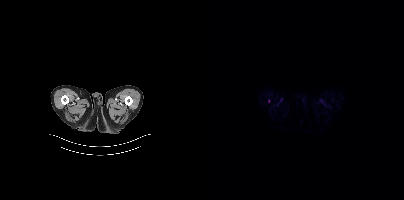
Left: CT. Right: PSMA PET, same axial level, 18F-PSMA tracer. Acquired on Siemens Biograph mCT Flow 20. Slice 23 of 423. PET matrix 200×200, 4.1 mm in-plane voxel size. Coordinates are pixels of the whole 404×200 image, on the PET (right) panel. Small PSMA-avid focus (2 to 4 PET voxels across) near (center x, center y): (268, 101).